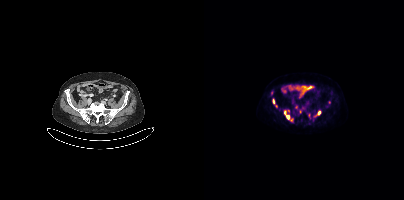
{"image_size":[404,200],"boxes_on":"pet_panel","coord_format":"x0,y0,x1,y1","partial":true,"lesion_bboxes":[[284,110,293,121],[299,106,305,113],[295,105,297,109],[272,99,274,104]],"small_foci_centers":[[319,112],[271,93],[329,102],[276,105]],"modality":"PSMA PET/CT","view":"axial","tracer":"18F-PSMA"}